Technique: Left: CT. Right: PSMA PET, same axial level, 18F-PSMA tracer. slice 69 of 165.
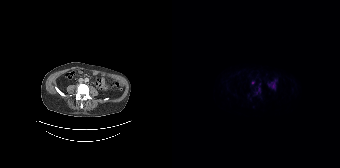
Findings: Coordinates are pixels of the whole 340×168 image, on the PET (right) panel. PSMA-avid tumor lesion bounding box (x1, y1, x2, y2): x1=256 y1=83 x2=260 y2=94. Small PSMA-avid foci (2 to 4 PET voxels across) near (center x, center y): (252, 82) | (253, 106).